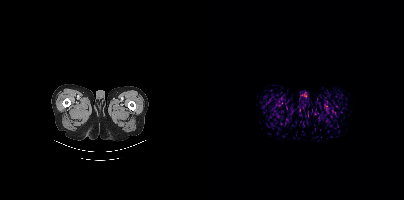
No PSMA-avid tumor lesions on this slice.